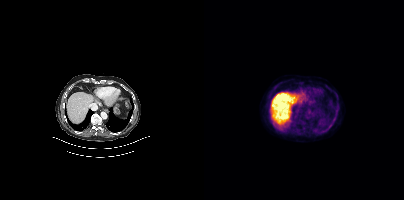
- Left: CT. Right: PSMA PET, same axial level, 18F tracer
- PET matrix 200×200, 4.1 mm in-plane voxel size
Findings: No tumor lesions annotated on this slice.